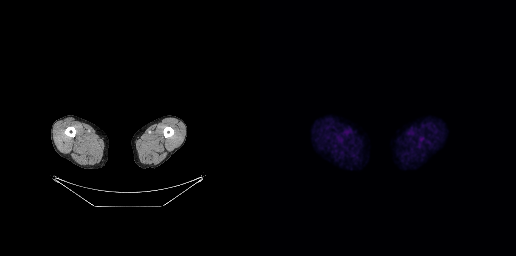
No PSMA-avid tumor lesions on this slice.